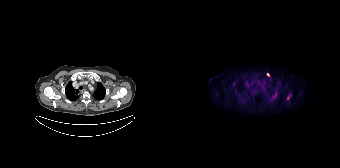
- Left: CT. Right: PSMA PET, same axial level, 18F tracer
- PET matrix 168×168, 4.1 mm in-plane voxel size
Findings: Coordinates are pixels of the whole 340×168 image, on the PET (right) panel. PSMA-avid tumor lesion bounding box (x1, y1, x2, y2): x1=287 y1=94 x2=291 y2=99. Small PSMA-avid focus (2 to 4 PET voxels across) near (center x, center y): (268, 74).